Two-panel axial: CT | PSMA PET, 18F-PSMA tracer. Slice position z = -558 mm. PET matrix 200×200, 4.1 mm in-plane voxel size.
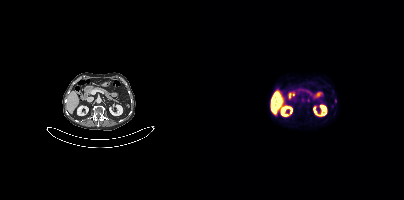
Coordinates are pixels of the whole 404×200 image, on the PET (right) panel. PSMA-avid tumor lesion bounding boxes:
| # | x0 | y0 | x1 | y1 |
|---|---|---|---|---|
| 1 | 307 | 98 | 309 | 102 |